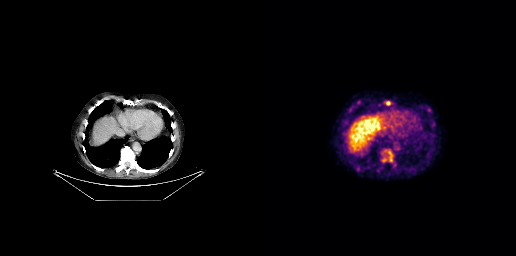
{"modality":"PSMA PET/CT","view":"axial","tracer":"[18F]PSMA-1007","image_size":[516,256],"boxes_on":"pet_panel","coord_format":"x0,y0,x1,y1","partial":true,"lesion_bboxes":[[386,101,390,105]],"small_foci_centers":[[389,152]]}